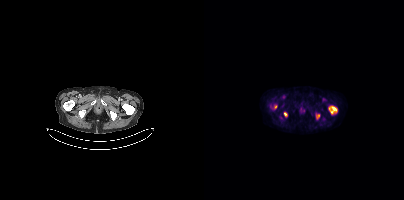
- Paired axial CT (left) and PSMA PET (right), [18F]PSMA-1007 tracer
Findings: Coordinates are pixels of the whole 404×200 image, on the PET (right) panel. PSMA-avid tumor lesion bounding boxes (x0, y0)-(x1, y1): (329, 106)-(337, 114) / (284, 112)-(287, 116) / (316, 114)-(319, 118). Small PSMA-avid focus (2 to 4 PET voxels across) near (center x, center y): (275, 106).